Paired axial CT (left) and PSMA PET (right), [18F]PSMA-1007 tracer. Acquired on Siemens Biograph mCT Flow 20.
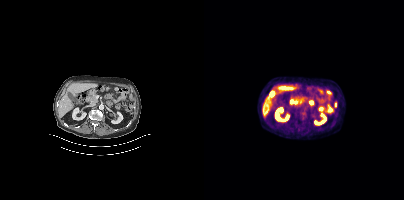
Negative for PSMA-avid disease on this slice.